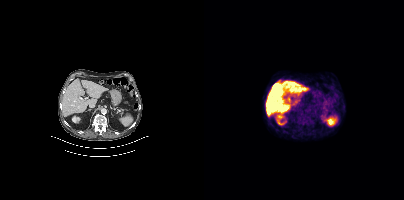
Negative for PSMA-avid disease on this slice.
modality: PSMA PET/CT | tracer: 18F | view: axial | PET matrix: 200×200